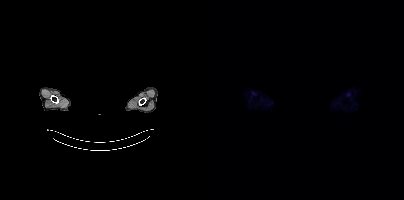
{"modality":"PSMA PET/CT","view":"axial","tracer":"[18F]PSMA-1007","image_size":[404,200],"boxes_on":"pet_panel","coord_format":"x0,y0,x1,y1","psma_avid_lesions":false,"de-identification":"facial region redacted"}